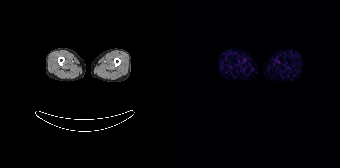
{"modality":"PSMA PET/CT","view":"axial","tracer":"68Ga","image_size":[340,168],"boxes_on":"pet_panel","coord_format":"x0,y0,x1,y1","psma_avid_lesions":false}